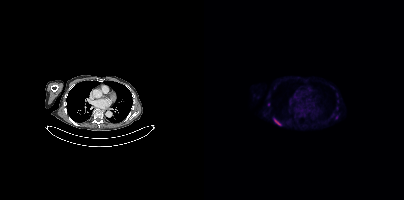
- Left: CT. Right: PSMA PET, same axial level, 18F tracer
- acquired on Siemens Biograph mCT Flow 20
- slice position z = -1074 mm
- PET matrix 200×200, 4.1 mm in-plane voxel size
Findings: Coordinates are pixels of the whole 404×200 image, on the PET (right) panel. PSMA-avid tumor lesion bounding boxes (x0, y0)-(x1, y1): (274, 118)-(281, 125); (335, 115)-(338, 119). Small PSMA-avid focus (2 to 4 PET voxels across) near (center x, center y): (268, 104).